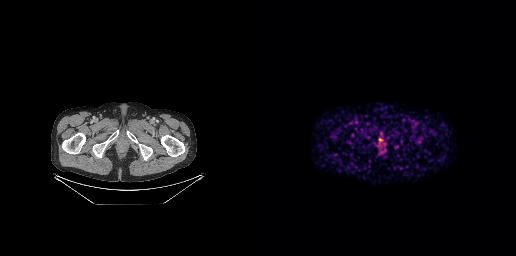
Paired axial CT (left) and PSMA PET (right), [68Ga]Ga-PSMA-11 tracer. PET matrix 256×256, 2.7 mm in-plane voxel size. Negative for PSMA-avid disease on this slice.